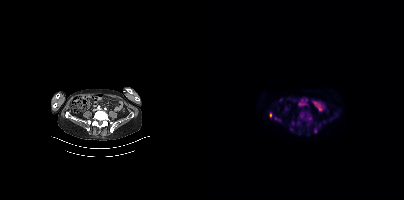
Coordinates are pixels of the whole 404×200 image, on the PET (right) panel. (showing 5 of 7 foci) PSMA-avid tumor lesion bounding boxes (x0,y0,x1,y1): [307,115,312,120]; [314,128,317,132]; [269,113,272,117]; [292,121,294,125]. Small PSMA-avid focus (2 to 4 PET voxels across) near (center x, center y): (275, 118).